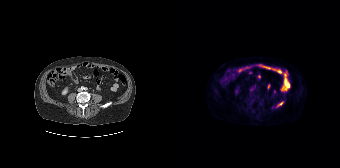
Paired axial CT (left) and PSMA PET (right), 18F-PSMA tracer. Acquired on Siemens Biograph 64-4R TruePoint. PET matrix 168×168, 4.1 mm in-plane voxel size. Coordinates are pixels of the whole 340×168 image, on the PET (right) panel. Small PSMA-avid focus (2 to 4 PET voxels across) near (center x, center y): (281, 103).